Paired axial CT (left) and PSMA PET (right), 18F tracer. Slice position z = 114 mm. PET matrix 200×200, 4.1 mm in-plane voxel size.
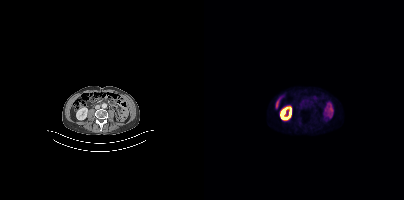
Negative for PSMA-avid disease on this slice.